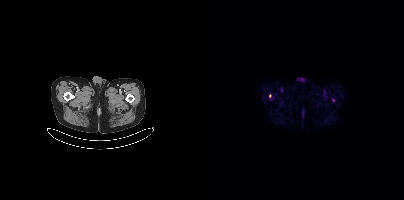
Coordinates are pixels of the whole 404×200 image, on the PET (right) panel. (showing 1 of 2 foci) Small PSMA-avid focus (2 to 4 PET voxels across) near (center x, center y): (269, 96).